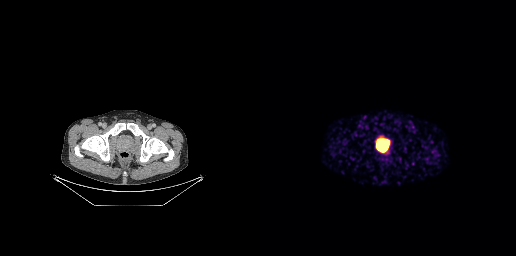
{"image_size":[516,256],"boxes_on":"pet_panel","coord_format":"x0,y0,x1,y1","lesion_bboxes":[[376,139,389,151]],"modality":"PSMA PET/CT","view":"axial","tracer":"[68Ga]Ga-PSMA-11"}